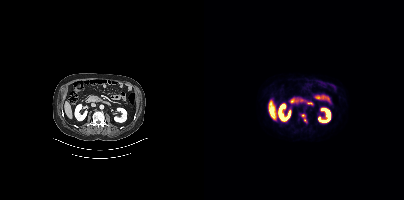
{"image_size":[404,200],"boxes_on":"pet_panel","coord_format":"x0,y0,x1,y1","lesion_bboxes":[],"small_foci_centers":[[303,115],[305,120]],"modality":"PSMA PET/CT","view":"axial","tracer":"18F-PSMA"}